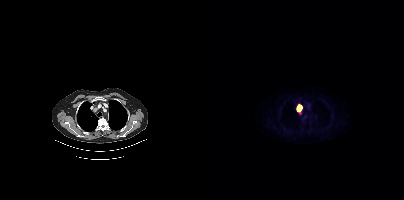
Technique: Left: CT. Right: PSMA PET, same axial level, [18F]PSMA-1007 tracer. slice 296 of 383.
Findings: Coordinates are pixels of the whole 404×200 image, on the PET (right) panel. Small PSMA-avid focus (2 to 4 PET voxels across) near (center x, center y): (298, 110).